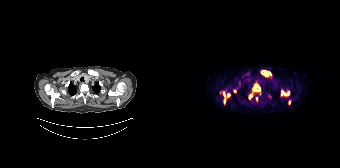
Findings: Coordinates are pixels of the whole 340×168 image, on the PET (right) panel. (showing 11 of 12 foci) PSMA-avid tumor lesion bounding boxes (x0, y0)-(x1, y1): (252, 84)-(260, 91); (263, 70)-(269, 73); (281, 92)-(285, 95). Small PSMA-avid foci (2 to 4 PET voxels across) near (center x, center y): (250, 96); (288, 92); (228, 95); (265, 74); (223, 93); (289, 102); (224, 101); (256, 98).
Technique: Paired axial CT (left) and PSMA PET (right), [68Ga]Ga-PSMA-11 tracer.